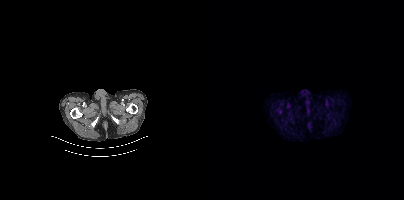
Two-panel axial: CT | PSMA PET, 18F-PSMA tracer. Coordinates are pixels of the whole 404×200 image, on the PET (right) panel. Small PSMA-avid focus (2 to 4 PET voxels across) near (center x, center y): (280, 111).